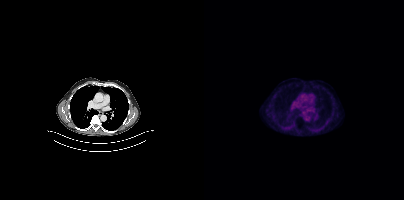
Left: CT. Right: PSMA PET, same axial level, 18F-PSMA tracer. Acquired on Siemens Biograph mCT Flow 20. PET matrix 200×200, 4.1 mm in-plane voxel size. No tumor lesions annotated on this slice.